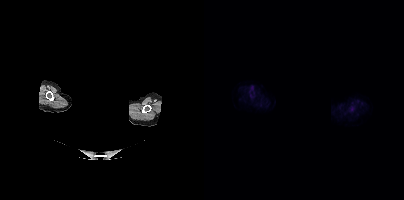
modality: PSMA PET/CT | tracer: 18F | view: axial | de-identification: head region blanked (face removed)
This slice has no annotated PSMA-avid lesion.